Paired axial CT (left) and PSMA PET (right), 68Ga-PSMA tracer. Slice 67 of 195. PET matrix 168×168, 4.1 mm in-plane voxel size.
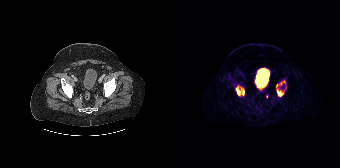
Coordinates are pixels of the whole 340×168 image, on the PET (right) panel. PSMA-avid tumor lesion bounding boxes (partial; 3 more foci not listed):
| # | x0 | y0 | x1 | y1 |
|---|---|---|---|---|
| 1 | 235 | 85 | 244 | 96 |
| 2 | 277 | 89 | 283 | 96 |